- Left: CT. Right: PSMA PET, same axial level, 68Ga tracer
- PET matrix 256×256, 2.7 mm in-plane voxel size
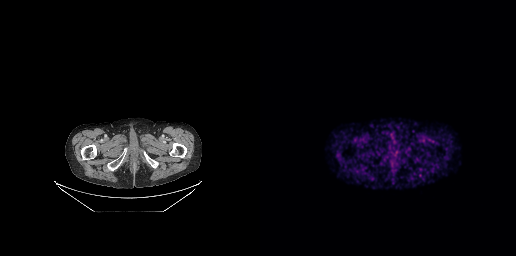
Findings: No PSMA-avid tumor lesions on this slice.